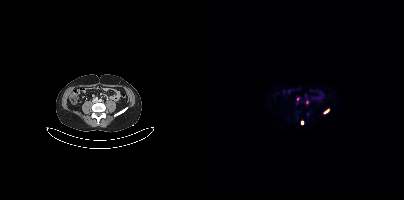
modality: PSMA PET/CT | tracer: 68Ga | view: axial | PET matrix: 200×200
Coordinates are pixels of the whole 404×200 image, on the PET (right) panel. PSMA-avid tumor lesion bounding box (x1, y1, x2, y2): x1=324 y1=110 x2=328 y2=113. Small PSMA-avid foci (2 to 4 PET voxels across) near (center x, center y): (307, 101); (297, 99); (302, 122).